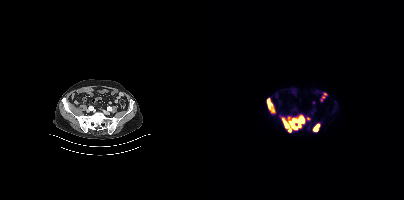
{"modality":"PSMA PET/CT","view":"axial","tracer":"18F","image_size":[404,200],"boxes_on":"pet_panel","coord_format":"x0,y0,x1,y1","partial":true,"lesion_bboxes":[[282,116,304,132],[267,98,274,112],[313,124,319,131]]}